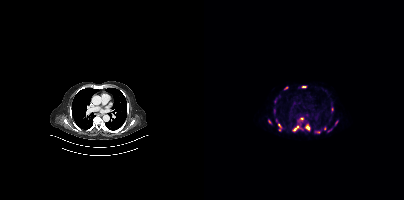
Coordinates are pixels of the whole 404×200 image, on the PET (right) panel. (showing 11 of 12 foci) PSMA-avid tumor lesion bounding boxes (x0, y0)-(x1, y1): (305, 124)-(310, 130) | (293, 125)-(299, 131) | (278, 124)-(281, 130) | (302, 86)-(306, 87). Small PSMA-avid foci (2 to 4 PET voxels across) near (center x, center y): (301, 118) | (325, 128) | (329, 130) | (275, 101) | (317, 131) | (269, 121) | (336, 122).